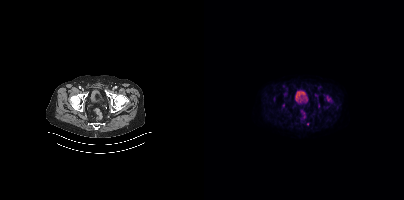
Only PSMA-avid lesion pieces thinner than 2 PET voxels on this slice (not listed).